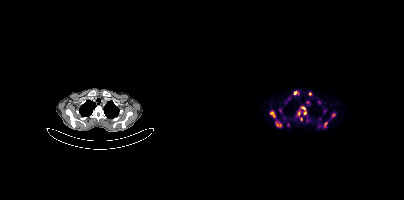
Findings: Coordinates are pixels of the whole 404×200 image, on the PET (right) panel. (showing 13 of 14 foci) PSMA-avid tumor lesion bounding boxes (x1, y1, x2, y2): x1=269 y1=110 x2=275 y2=117 / x1=276 y1=123 x2=281 y2=126 / x1=324 y1=122 x2=327 y2=126. Small PSMA-avid foci (2 to 4 PET voxels across) near (center x, center y): (294, 92) / (310, 93) / (303, 108) / (280, 110) / (301, 119) / (305, 113) / (333, 115) / (298, 113) / (285, 102) / (288, 124).
Technique: Left: CT. Right: PSMA PET, same axial level, [68Ga]Ga-PSMA-11 tracer. acquired on Siemens Biograph mCT Flow 20. slice 312 of 393.